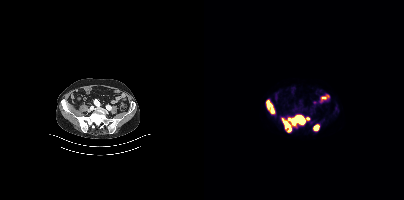
Coordinates are pixels of the whole 404×200 image, on the PET (right) panel. PSMA-avid tumor lesion bounding boxes:
| # | x0 | y0 | x1 | y1 |
|---|---|---|---|---|
| 1 | 282 | 115 | 305 | 132 |
| 2 | 266 | 100 | 274 | 113 |
| 3 | 314 | 125 | 318 | 130 |
Small PSMA-avid focus (2 to 4 PET voxels across) near (center x, center y): (307, 118).
Left: CT. Right: PSMA PET, same axial level, [18F]PSMA-1007 tracer. Acquired on Siemens Biograph mCT Flow 20. Slice 134 of 423. PET matrix 200×200, 4.1 mm in-plane voxel size.